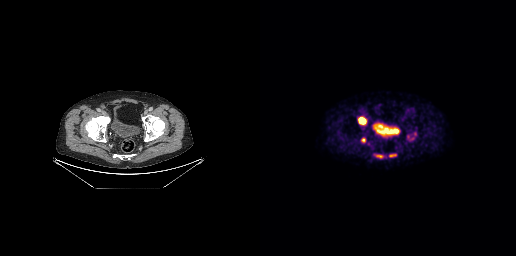
Two-panel axial: CT | PSMA PET, 18F-PSMA tracer. Slice 75 of 263. PET matrix 256×256, 2.7 mm in-plane voxel size.
Coordinates are pixels of the whole 516×256 image, on the PET (right) panel. PSMA-avid tumor lesion bounding boxes:
| # | x0 | y0 | x1 | y1 |
|---|---|---|---|---|
| 1 | 358 | 117 | 366 | 124 |
| 2 | 407 | 135 | 414 | 140 |
| 3 | 377 | 155 | 382 | 157 |
| 4 | 390 | 154 | 396 | 156 |
Small PSMA-avid foci (2 to 4 PET voxels across) near (center x, center y): (363, 139); (415, 133).